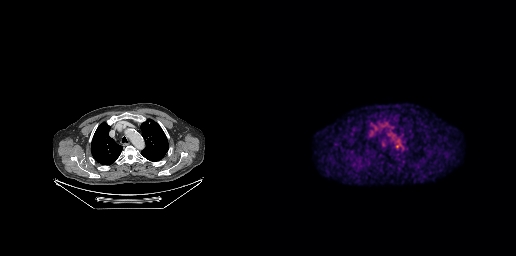
Technique: Paired axial CT (left) and PSMA PET (right), [18F]PSMA-1007 tracer. PET matrix 256×256, 2.7 mm in-plane voxel size.
Findings: Coordinates are pixels of the whole 516×256 image, on the PET (right) panel. Small PSMA-avid focus (2 to 4 PET voxels across) near (center x, center y): (396, 145).